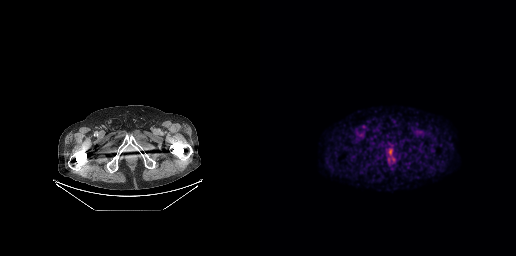
Technique: Paired axial CT (left) and PSMA PET (right), [18F]PSMA-1007 tracer. slice position z = -727 mm.
Findings: Coordinates are pixels of the whole 516×256 image, on the PET (right) panel. Small PSMA-avid focus (2 to 4 PET voxels across) near (center x, center y): (390, 152).